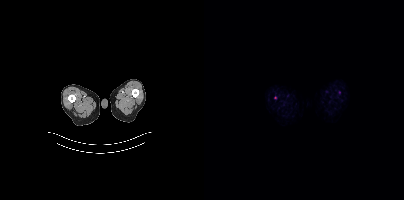
Only PSMA-avid lesion pieces thinner than 2 PET voxels on this slice (not listed).